Two-panel axial: CT | PSMA PET, 18F tracer. PET matrix 200×200, 4.1 mm in-plane voxel size.
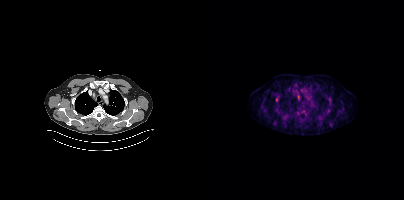
Coordinates are pixels of the whole 404×200 image, on the PET (right) panel. (showing 1 of 2 foci) Small PSMA-avid focus (2 to 4 PET voxels across) near (center x, center y): (276, 100).